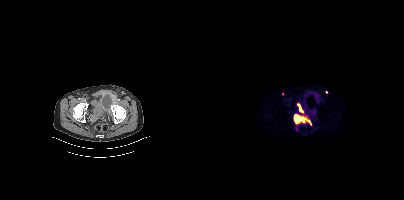
Coordinates are pixels of the whole 404×200 image, on the PET (right) panel. (showing 3 of 5 foci) PSMA-avid tumor lesion bounding boxes (x0,y0,x1,y1): [294,114,307,123]; [297,103,302,112]. Small PSMA-avid focus (2 to 4 PET voxels across) near (center x, center y): (326, 92). Left: CT. Right: PSMA PET, same axial level, 18F tracer. Acquired on Siemens Biograph mCT Flow 20. Slice 78 of 427. PET matrix 200×200, 4.1 mm in-plane voxel size.